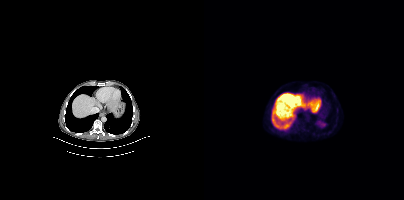
No PSMA-avid tumor lesions on this slice.